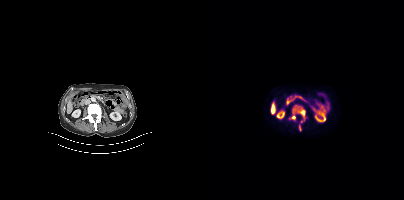
Left: CT. Right: PSMA PET, same axial level, 18F tracer. Acquired on Siemens Biograph mCT Flow 20. Slice 174 of 421. PET matrix 200×200, 4.1 mm in-plane voxel size. Coordinates are pixels of the whole 404×200 image, on the PET (right) panel. PSMA-avid tumor lesion bounding box (x0, y0)-(x1, y1): (289, 105)-(305, 131).